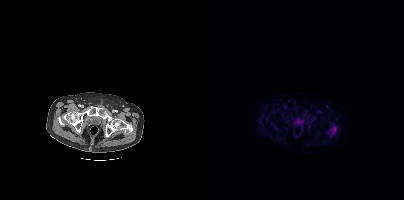
Left: CT. Right: PSMA PET, same axial level, 18F-PSMA tracer. Acquired on Siemens Biograph mCT Flow 20. This slice has no annotated PSMA-avid lesion.